modality: PSMA PET/CT | tracer: [18F]PSMA-1007 | view: axial | PET matrix: 200×200
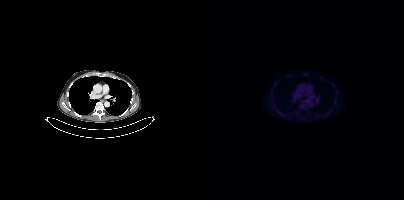
Coordinates are pixels of the whole 404×200 image, on the PET (right) panel. Small PSMA-avid focus (2 to 4 PET voxels across) near (center x, center y): (327, 113).